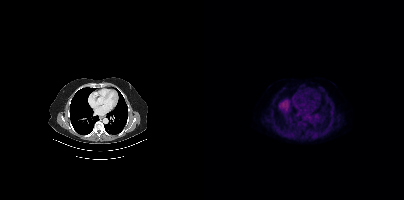
Technique: Two-panel axial: CT | PSMA PET, [18F]PSMA-1007 tracer. acquired on Siemens Biograph mCT Flow 20.
Findings: No tumor lesions annotated on this slice.